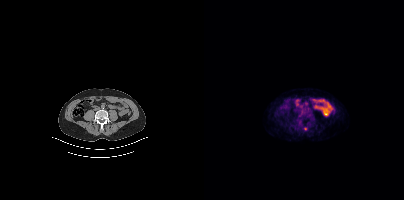
{"modality":"PSMA PET/CT","view":"axial","tracer":"68Ga-PSMA","image_size":[404,200],"boxes_on":"pet_panel","coord_format":"x0,y0,x1,y1","lesion_bboxes":[],"small_foci_centers":[[305,128]]}